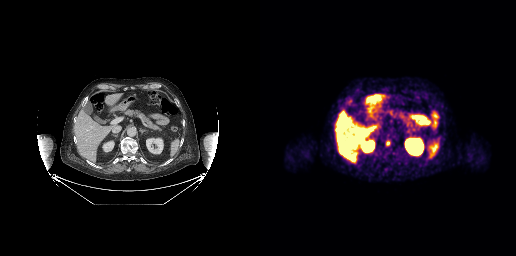
{"modality":"PSMA PET/CT","view":"axial","tracer":"18F","image_size":[516,256],"boxes_on":"pet_panel","coord_format":"x0,y0,x1,y1","lesion_bboxes":[[386,141,389,145]]}